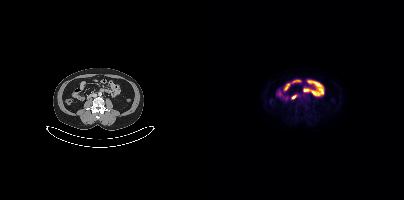
No PSMA-avid tumor lesions on this slice.